Face de-identified by blanking a block of the head. Two-panel axial: CT | PSMA PET, [68Ga]Ga-PSMA-11 tracer. Slice 257 of 263.
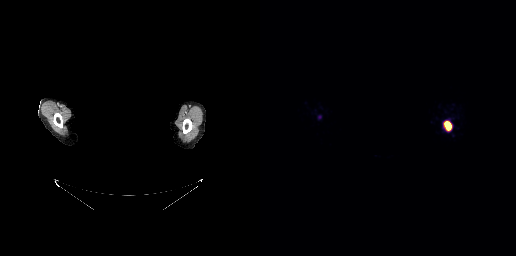
Coordinates are pixels of the whole 516×256 image, on the PET (right) panel. PSMA-avid tumor lesion bounding boxes:
| # | x0 | y0 | x1 | y1 |
|---|---|---|---|---|
| 1 | 445 | 121 | 451 | 130 |